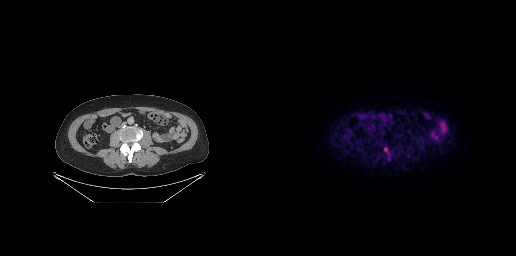
Findings: Coordinates are pixels of the whole 516×256 image, on the PET (right) panel. Small PSMA-avid focus (2 to 4 PET voxels across) near (center x, center y): (385, 149).
- Left: CT. Right: PSMA PET, same axial level, 18F-PSMA tracer
- acquired on GE Discovery 690
- PET matrix 256×256, 2.7 mm in-plane voxel size